Paired axial CT (left) and PSMA PET (right), 18F tracer. Acquired on Siemens Biograph 64-4R TruePoint. The head region is masked for de-identification.
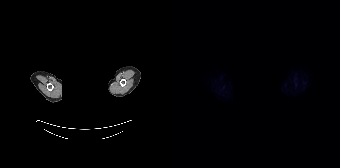
This slice has no annotated PSMA-avid lesion.